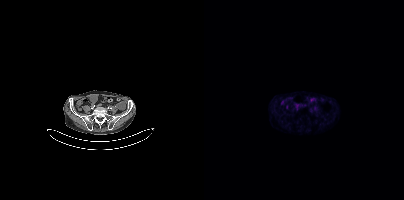
{"modality":"PSMA PET/CT","view":"axial","tracer":"18F-PSMA","image_size":[404,200],"boxes_on":"pet_panel","coord_format":"x0,y0,x1,y1","psma_avid_lesions":false}